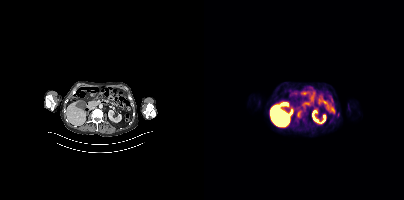
Coordinates are pixels of the whole 404×200 image, on the PET (right) panel. (showing 1 of 2 foci) PSMA-avid tumor lesion bounding box (x0, y0)-(x1, y1): (297, 111)-(301, 117).
modality: PSMA PET/CT | tracer: [18F]PSMA-1007 | view: axial